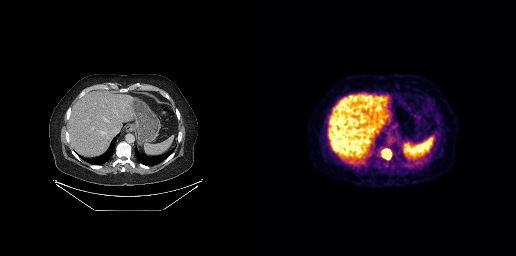
{"modality":"PSMA PET/CT","view":"axial","tracer":"18F-PSMA","image_size":[516,256],"boxes_on":"pet_panel","coord_format":"x0,y0,x1,y1","lesion_bboxes":[[383,150,389,157]]}